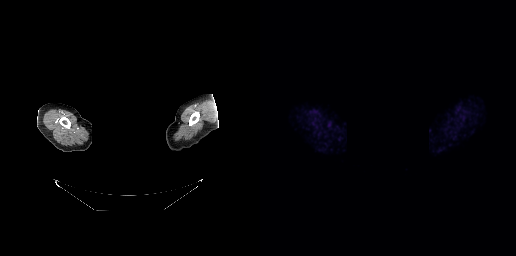
{"image_size":[516,256],"boxes_on":"pet_panel","coord_format":"x0,y0,x1,y1","psma_avid_lesions":false,"modality":"PSMA PET/CT","view":"axial","tracer":"[68Ga]Ga-PSMA-11","deidentification":"rectangular block over head set to black"}